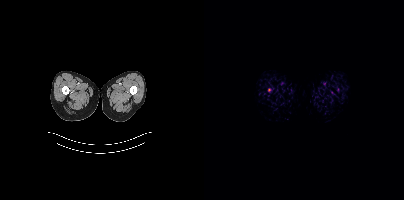
Paired axial CT (left) and PSMA PET (right), [18F]PSMA-1007 tracer. Acquired on Siemens Biograph mCT Flow 20. Coordinates are pixels of the whole 404×200 image, on the PET (right) panel. (showing 1 of 2 foci) Small PSMA-avid focus (2 to 4 PET voxels across) near (center x, center y): (269, 90).